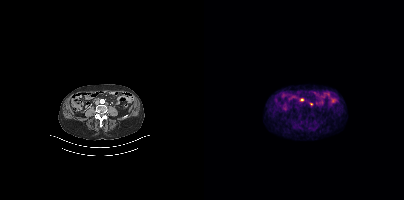
Coordinates are pixels of the whole 404×200 image, on the PET (right) panel. Small PSMA-avid focus (2 to 4 PET voxels across) near (center x, center y): (302, 99).